Technique: Left: CT. Right: PSMA PET, same axial level, [18F]PSMA-1007 tracer. acquired on Siemens Biograph mCT Flow 20. PET matrix 200×200, 4.1 mm in-plane voxel size.
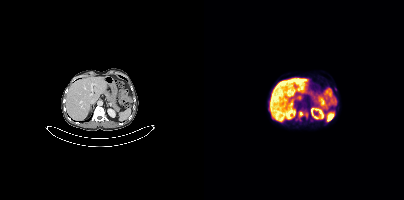
Findings: Coordinates are pixels of the whole 404×200 image, on the PET (right) panel. PSMA-avid tumor lesion bounding box (x0, y0)-(x1, y1): (299, 111)-(303, 116). Small PSMA-avid focus (2 to 4 PET voxels across) near (center x, center y): (306, 114).